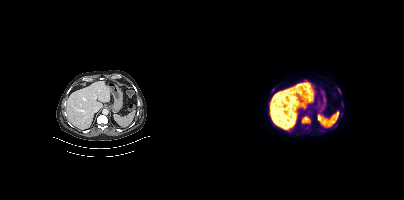
{"modality":"PSMA PET/CT","view":"axial","tracer":"18F-PSMA","image_size":[404,200],"boxes_on":"pet_panel","coord_format":"x0,y0,x1,y1","partial":true,"lesion_bboxes":[[302,116,310,123],[338,88,340,93]]}